modality: PSMA PET/CT | tracer: [68Ga]Ga-PSMA-11 | view: axial | PET matrix: 200×200
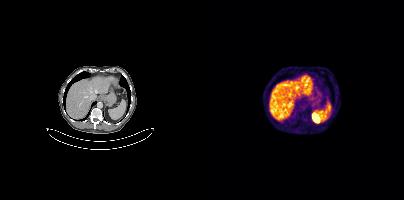
No PSMA-avid tumor lesions on this slice.